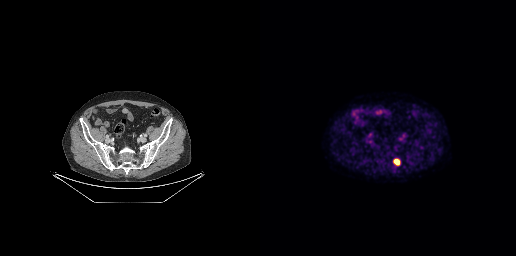
Two-panel axial: CT | PSMA PET, [18F]PSMA-1007 tracer. Acquired on GE Discovery 690. PET matrix 256×256, 2.7 mm in-plane voxel size.
Coordinates are pixels of the whole 516×256 image, on the PET (right) panel. PSMA-avid tumor lesion bounding boxes:
| # | x0 | y0 | x1 | y1 |
|---|---|---|---|---|
| 1 | 394 | 160 | 398 | 164 |